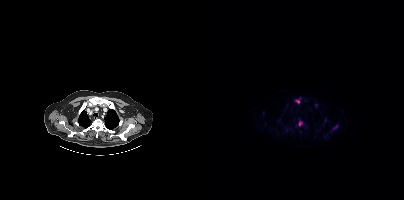
Technique: Two-panel axial: CT | PSMA PET, 18F-PSMA tracer. slice position z = -450 mm. PET matrix 200×200, 4.1 mm in-plane voxel size.
Findings: Coordinates are pixels of the whole 404×200 image, on the PET (right) panel. (showing 4 of 5 foci) PSMA-avid tumor lesion bounding boxes (x0,y0,x1,y1): [295,100,299,103] [299,122,302,126]. Small PSMA-avid foci (2 to 4 PET voxels across) near (center x, center y): (315, 105) (334, 127).